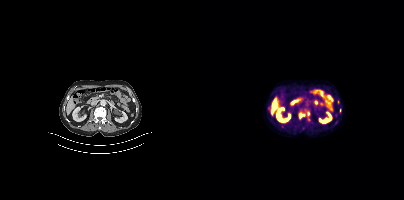
Two-panel axial: CT | PSMA PET, [18F]PSMA-1007 tracer. Acquired on Siemens Biograph mCT Flow 20. PET matrix 200×200, 4.1 mm in-plane voxel size. Coordinates are pixels of the whole 404×200 image, on the PET (right) panel. (showing 2 of 4 foci) PSMA-avid tumor lesion bounding box (x0, y0)-(x1, y1): (299, 113)-(304, 118). Small PSMA-avid focus (2 to 4 PET voxels across) near (center x, center y): (308, 113).